modality: PSMA PET/CT | tracer: 18F-PSMA | view: axial
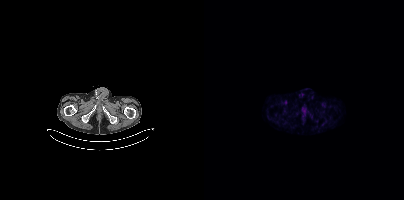
Only PSMA-avid lesion pieces thinner than 2 PET voxels on this slice (not listed).